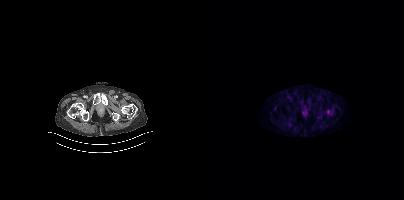
Findings: Only PSMA-avid lesion pieces thinner than 2 PET voxels on this slice (not listed).
- Left: CT. Right: PSMA PET, same axial level, [18F]PSMA-1007 tracer
- slice position z = -1467 mm